modality: PSMA PET/CT | tracer: [68Ga]Ga-PSMA-11 | view: axial
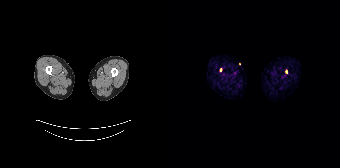
Coordinates are pixels of the whole 340×168 image, on the PET (right) panel. Small PSMA-avid foci (2 to 4 PET voxels across) near (center x, center y): (286, 71); (220, 69).